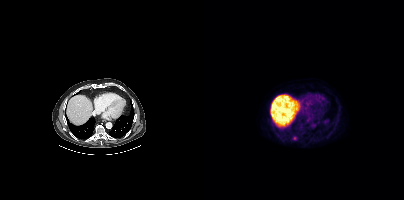
Coordinates are pixels of the whole 404×200 image, on the PET (right) panel. Small PSMA-avid focus (2 to 4 PET voxels across) near (center x, center y): (294, 137). Two-panel axial: CT | PSMA PET, [18F]PSMA-1007 tracer. Slice position z = -588 mm.